Technique: Two-panel axial: CT | PSMA PET, 18F-PSMA tracer.
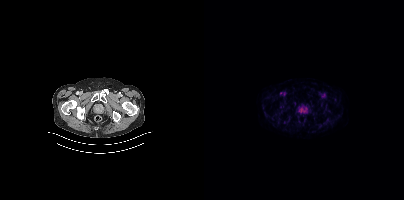
Findings: This slice has no annotated PSMA-avid lesion.